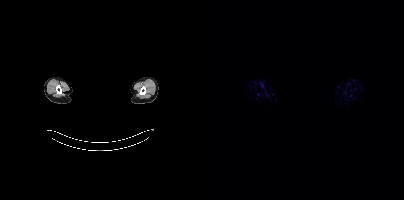
No PSMA-avid tumor lesions on this slice. The head region is masked for de-identification. Paired axial CT (left) and PSMA PET (right), [68Ga]Ga-PSMA-11 tracer. Slice 387 of 389.